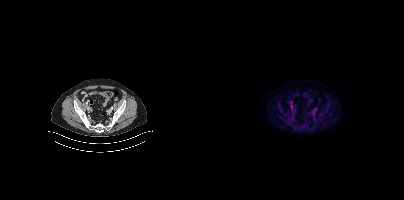
Coordinates are pixels of the whole 404×200 image, on the PET (right) panel. (showing 1 of 2 foci) Small PSMA-avid focus (2 to 4 PET voxels across) near (center x, center y): (291, 106).